Facial anatomy redacted by setting a rectangular region of the head to black. Two-panel axial: CT | PSMA PET, 68Ga tracer. Slice position z = -190 mm. PET matrix 256×256, 2.7 mm in-plane voxel size.
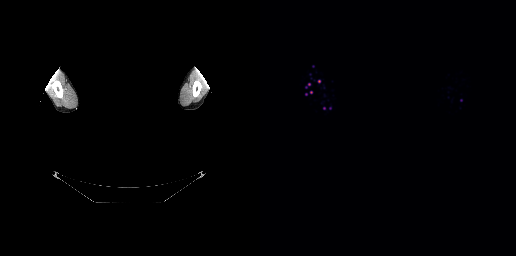
Negative for PSMA-avid disease on this slice.